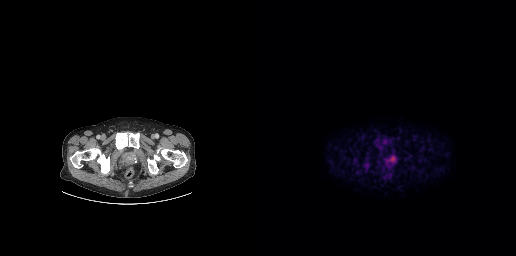
Technique: Paired axial CT (left) and PSMA PET (right), 18F tracer.
Findings: Coordinates are pixels of the whole 516×256 image, on the PET (right) panel. PSMA-avid tumor lesion bounding box (x0,y0,x1,y1): [363,162,369,171].